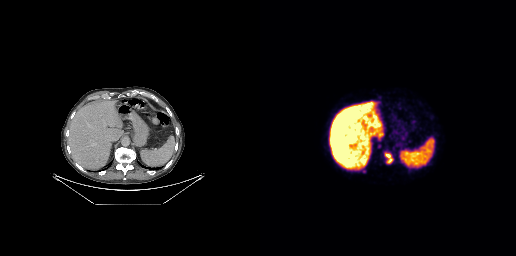
Technique: Paired axial CT (left) and PSMA PET (right), 18F tracer. acquired on GE Discovery 690. slice 154 of 263. PET matrix 256×256, 2.7 mm in-plane voxel size.
Findings: Coordinates are pixels of the whole 516×256 image, on the PET (right) panel. PSMA-avid tumor lesion bounding boxes (x1, y1, x2, y2): x1=385 y1=153 x2=392 y2=163 / x1=362 y1=168 x2=365 y2=172. Small PSMA-avid focus (2 to 4 PET voxels across) near (center x, center y): (379, 146).